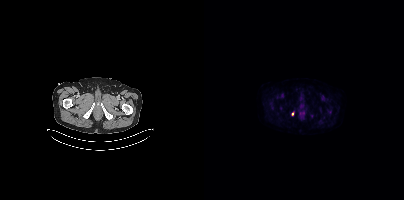
{"modality":"PSMA PET/CT","view":"axial","tracer":"18F-PSMA","image_size":[404,200],"boxes_on":"pet_panel","coord_format":"x0,y0,x1,y1","lesion_bboxes":[],"small_foci_centers":[[292,113]]}